- Two-panel axial: CT | PSMA PET, 18F-PSMA tracer
- acquired on Siemens Biograph mCT Flow 20
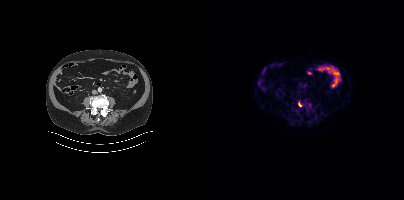
Findings: Coordinates are pixels of the whole 404×200 image, on the PET (right) panel. Small PSMA-avid focus (2 to 4 PET voxels across) near (center x, center y): (300, 104).